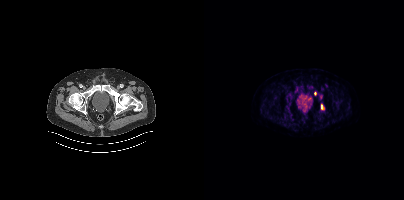
Left: CT. Right: PSMA PET, same axial level, 18F tracer. PET matrix 200×200, 4.1 mm in-plane voxel size. Coordinates are pixels of the whole 404×200 image, on the PET (right) panel. PSMA-avid tumor lesion bounding box (x0, y0)-(x1, y1): (321, 104)-(324, 109). Small PSMA-avid foci (2 to 4 PET voxels across) near (center x, center y): (315, 93) / (320, 97).